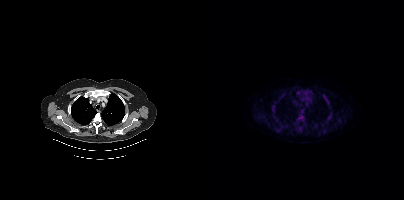
Coordinates are pixels of the whole 404×200 image, on the PET (right) panel. (showing 11 of 12 foci) PSMA-avid tumor lesion bounding boxes (x0, y0)-(x1, y1): (298, 114)-(304, 121); (272, 102)-(275, 115); (302, 88)-(306, 96); (322, 93)-(327, 100); (328, 112)-(332, 119); (275, 128)-(280, 132); (327, 102)-(330, 106). Small PSMA-avid foci (2 to 4 PET voxels across) near (center x, center y): (309, 91); (298, 93); (296, 123); (263, 116).